Left: CT. Right: PSMA PET, same axial level, 18F-PSMA tracer. Acquired on Siemens Biograph mCT Flow 20. Slice position z = -1502 mm. PET matrix 200×200, 4.1 mm in-plane voxel size.
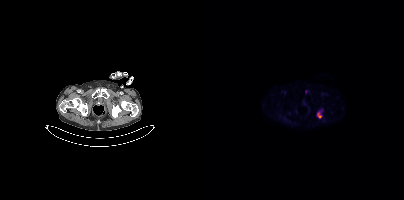
Coordinates are pixels of the whole 404×200 image, on the PET (right) panel. PSMA-avid tumor lesion bounding boxes:
| # | x0 | y0 | x1 | y1 |
|---|---|---|---|---|
| 1 | 317 | 112 | 321 | 117 |